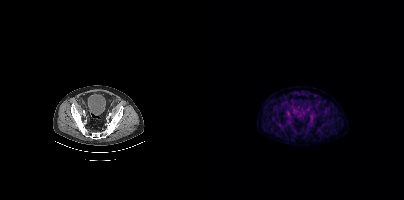
No tumor lesions annotated on this slice.